modality: PSMA PET/CT | tracer: 18F-PSMA | view: axial
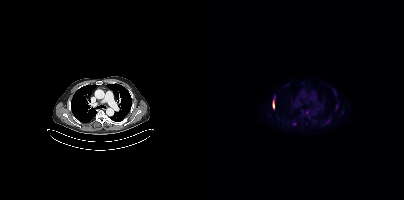
Coordinates are pixels of the whole 404×200 image, on the PET (right) panel. (showing 2 of 3 foci) PSMA-avid tumor lesion bounding box (x0, y0)-(x1, y1): (273, 99)-(274, 107). Small PSMA-avid focus (2 to 4 PET voxels across) near (center x, center y): (294, 123).